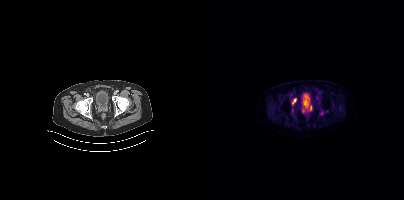
Coordinates are pixels of the whole 404×200 image, on the PET (right) panel. PSMA-avid tumor lesion bounding boxes (x1, y1, x2, y2): x1=302 y1=103 x2=308 y2=112 | x1=292 y1=98 x2=296 y2=104. Small PSMA-avid focus (2 to 4 PET voxels across) near (center x, center y): (310, 107).